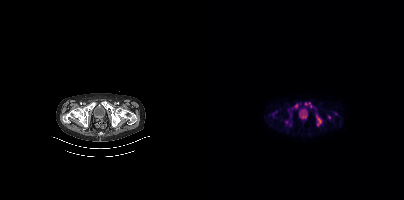
Findings: Coordinates are pixels of the whole 404×200 image, on the PET (right) panel. (showing 9 of 12 foci) PSMA-avid tumor lesion bounding boxes (x0, y0)-(x1, y1): (300, 113)-(307, 119) / (316, 119)-(322, 126) / (304, 102)-(312, 107) / (291, 103)-(298, 109) / (328, 115)-(331, 119). Small PSMA-avid foci (2 to 4 PET voxels across) near (center x, center y): (335, 113) / (287, 122) / (316, 113) / (290, 124).
Technique: Left: CT. Right: PSMA PET, same axial level, [18F]PSMA-1007 tracer.